Paired axial CT (left) and PSMA PET (right), 18F-PSMA tracer. PET matrix 200×200, 4.1 mm in-plane voxel size.
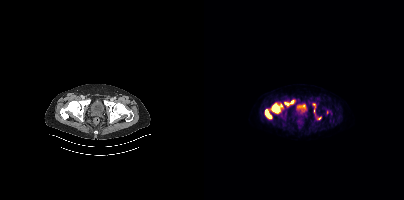
Coordinates are pixels of the whole 404×200 image, on the PET (right) panel. (showing 6 of 7 foci) PSMA-avid tumor lesion bounding boxes (x1, y1, x2, y2): x1=272 y1=104 x2=279 y2=112; x1=265 y1=109 x2=271 y2=118. Small PSMA-avid foci (2 to 4 PET voxels across) near (center x, center y): (286, 103); (292, 102); (281, 105); (319, 118).